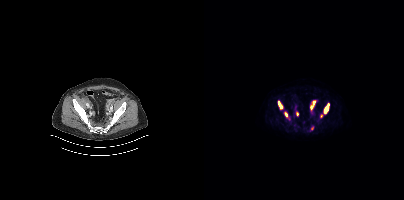
Coordinates are pixels of the whole 404×200 image, on the PET (right) panel. (showing 6 of 7 foci) PSMA-avid tumor lesion bounding boxes (x0, y0)-(x1, y1): (324, 103)-(329, 113) / (310, 100)-(315, 110) / (278, 101)-(282, 108) / (285, 112)-(287, 116). Small PSMA-avid foci (2 to 4 PET voxels across) near (center x, center y): (297, 113) / (321, 116). Paired axial CT (left) and PSMA PET (right), 18F-PSMA tracer.